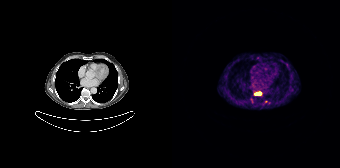
{"image_size":[340,168],"boxes_on":"pet_panel","coord_format":"x0,y0,x1,y1","lesion_bboxes":[[256,92,260,94]],"small_foci_centers":[[265,101]],"modality":"PSMA PET/CT","view":"axial","tracer":"68Ga"}